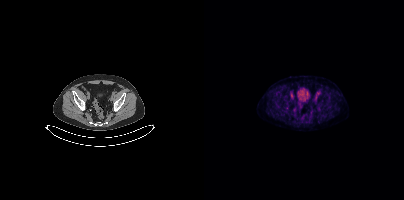
Paired axial CT (left) and PSMA PET (right), 18F tracer. Slice 108 of 433. No tumor lesions annotated on this slice.